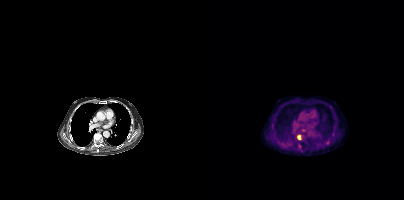
modality: PSMA PET/CT | tracer: 18F | view: axial | PET matrix: 200×200
Coordinates are pixels of the whole 404×200 image, on the PET (right) panel. (showing 3 of 5 foci) PSMA-avid tumor lesion bounding box (x1, y1, x2, y2): x1=297 y1=135 x2=300 y2=139. Small PSMA-avid foci (2 to 4 PET voxels across) near (center x, center y): (300, 145) / (330, 106).